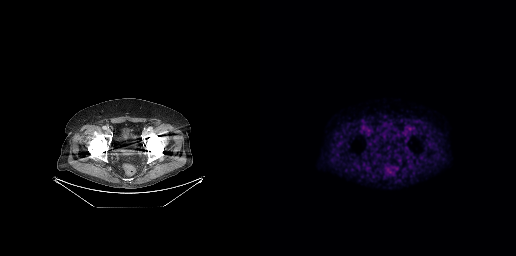
Technique: Two-panel axial: CT | PSMA PET, 18F tracer. slice 70 of 263. PET matrix 256×256, 2.7 mm in-plane voxel size.
Findings: Negative for PSMA-avid disease on this slice.